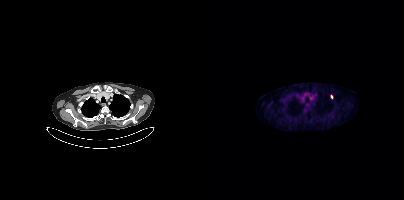
Technique: Two-panel axial: CT | PSMA PET, 18F-PSMA tracer. slice position z = -1170 mm.
Findings: Coordinates are pixels of the whole 404×200 image, on the PET (right) panel. Small PSMA-avid focus (2 to 4 PET voxels across) near (center x, center y): (331, 96).